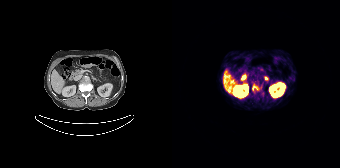
modality: PSMA PET/CT | tracer: 68Ga-PSMA | view: axial | PET matrix: 168×168
Coordinates are pixels of the whole 340×168 image, on the PET (right) panel. PSMA-avid tumor lesion bounding box (x1, y1, x2, y2): x1=252 y1=86 x2=257 y2=90.